- Two-panel axial: CT | PSMA PET, 18F-PSMA tracer
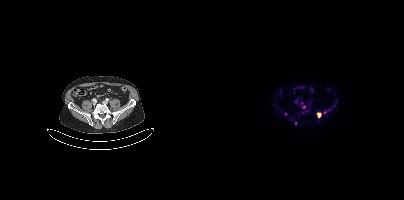
Findings: Coordinates are pixels of the whole 404×200 image, on the PET (right) panel. (showing 7 of 9 foci) PSMA-avid tumor lesion bounding boxes (x0, y0)-(x1, y1): (294, 99)-(298, 104); (317, 113)-(321, 117). Small PSMA-avid foci (2 to 4 PET voxels across) near (center x, center y): (329, 109); (325, 112); (302, 103); (285, 113); (303, 106).